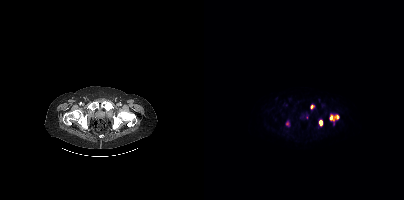
Coordinates are pixels of the whole 404×200 image, on the PET (right) panel. (showing 3 of 4 foci) PSMA-avid tumor lesion bounding boxes (x0,y0,x1,y1): [329,114,339,120], [319,120,322,126]. Small PSMA-avid focus (2 to 4 PET voxels across) near (center x, center y): (312, 106).